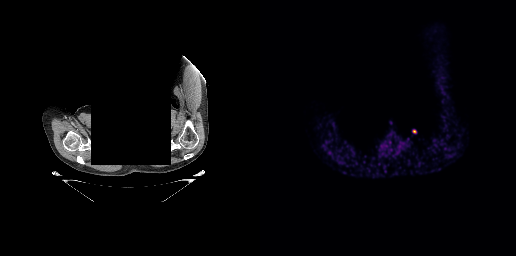
{"modality":"PSMA PET/CT","view":"axial","tracer":"[18F]PSMA-1007","image_size":[516,256],"boxes_on":"pet_panel","coord_format":"x0,y0,x1,y1","lesion_bboxes":[],"small_foci_centers":[[414,131]],"deidentification":"face masked with black rectangle"}